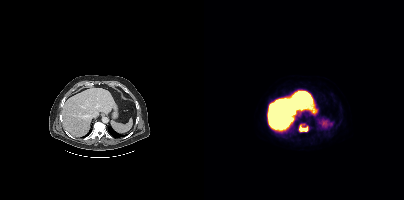
- Two-panel axial: CT | PSMA PET, 18F tracer
Findings: Coordinates are pixels of the whole 404×200 image, on the PET (right) panel. (showing 1 of 2 foci) PSMA-avid tumor lesion bounding box (x0, y0)-(x1, y1): (299, 124)-(308, 131).